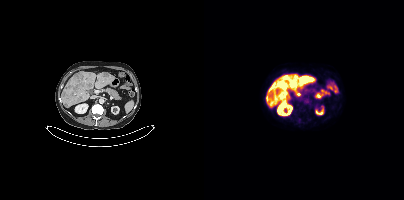
{"modality":"PSMA PET/CT","view":"axial","tracer":"18F-PSMA","image_size":[404,200],"boxes_on":"pet_panel","coord_format":"x0,y0,x1,y1","lesion_bboxes":[[301,76,307,81],[291,80,295,84],[283,76,287,80],[277,82,281,85]],"small_foci_centers":[[298,94]]}